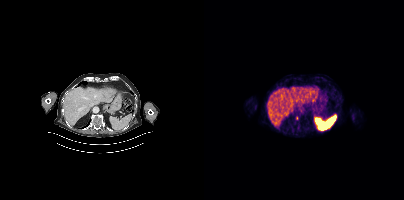
Two-panel axial: CT | PSMA PET, 18F tracer. PET matrix 200×200, 4.1 mm in-plane voxel size. No tumor lesions annotated on this slice.